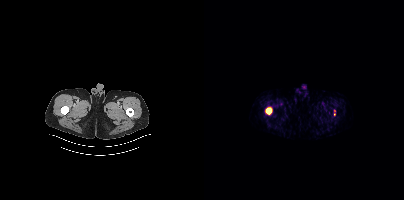
Coordinates are pixels of the whole 404×200 image, on the PET (right) panel. (showing 1 of 2 foci) PSMA-avid tumor lesion bounding box (x1, y1, x2, y2): x1=266 y1=108 x2=271 y2=114.